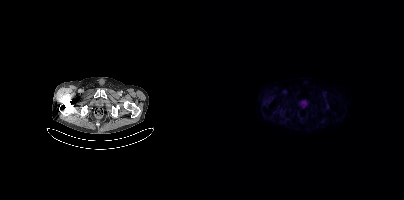
Negative for PSMA-avid disease on this slice.
modality: PSMA PET/CT | tracer: 18F-PSMA | view: axial | PET matrix: 200×200